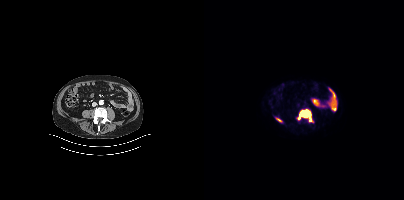
Findings: Coordinates are pixels of the whole 404×200 image, on the PET (right) panel. PSMA-avid tumor lesion bounding boxes (x0,y0,x1,y1): [297,109,313,122] [277,118,281,121].
Technique: Paired axial CT (left) and PSMA PET (right), 18F-PSMA tracer. acquired on Siemens Biograph mCT Flow 20.